modality: PSMA PET/CT | tracer: 68Ga-PSMA | view: axial | PET matrix: 256×256
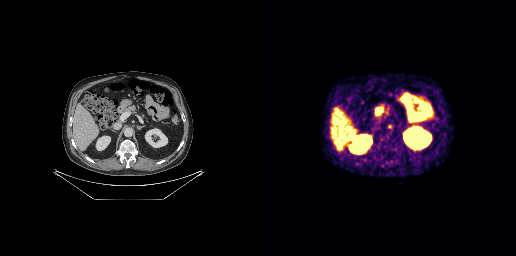
Coordinates are pixels of the whole 516×256 image, on the PET (right) panel. PSMA-avid tumor lesion bounding box (x0,y0,x1,y1): [388,125,392,128].